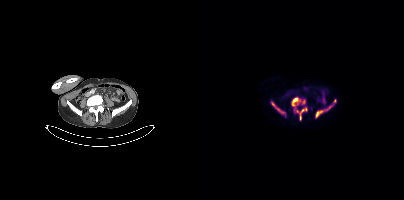
Coordinates are pixels of the whole 404×200 image, on the PET (right) panel. PSMA-avid tumor lesion bounding boxes (x0, y0)-(x1, y1): (291, 97)-(300, 106) | (316, 106)-(331, 117) | (271, 102)-(284, 113) | (296, 107)-(307, 120). Small PSMA-avid foci (2 to 4 PET voxels across) near (center x, center y): (304, 101) | (335, 100).